Left: CT. Right: PSMA PET, same axial level, 18F-PSMA tracer. Acquired on Siemens Biograph mCT Flow 20. Slice 382 of 403. PET matrix 200×200, 4.1 mm in-plane voxel size. A rectangle over the head was blacked out to remove identifiable facial features.
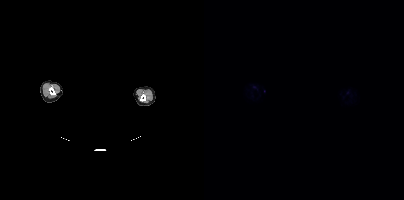
Negative for PSMA-avid disease on this slice.